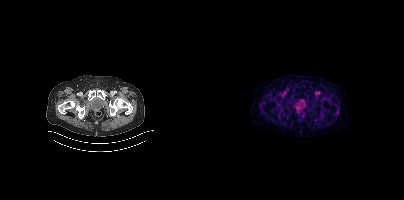
Findings: This slice has no annotated PSMA-avid lesion.
- Paired axial CT (left) and PSMA PET (right), 18F tracer
- PET matrix 200×200, 4.1 mm in-plane voxel size